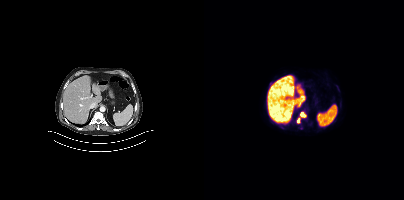
Coordinates are pixels of the whole 404×200 image, on the PET (right) panel. PSMA-avid tumor lesion bounding box (x0,y0,x1,y1): [297,111,306,123].